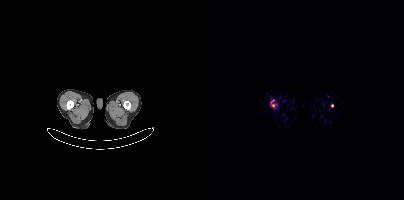
Paired axial CT (left) and PSMA PET (right), [68Ga]Ga-PSMA-11 tracer. Acquired on Siemens Biograph mCT Flow 20. Slice 4 of 393. Coordinates are pixels of the whole 404×200 image, on the PET (right) panel. Small PSMA-avid foci (2 to 4 PET voxels across) near (center x, center y): (273, 105) / (332, 105).